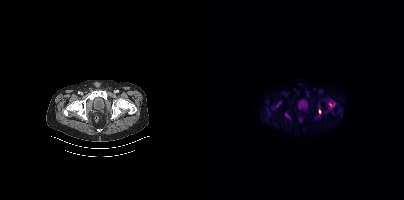
Coordinates are pixels of the whole 404×200 image, on the PET (right) panel. (showing 4 of 6 foci) PSMA-avid tumor lesion bounding boxes (x0, y0)-(x1, y1): (329, 102)-(334, 106) | (319, 109)-(321, 114) | (285, 113)-(288, 117) | (277, 102)-(280, 106).